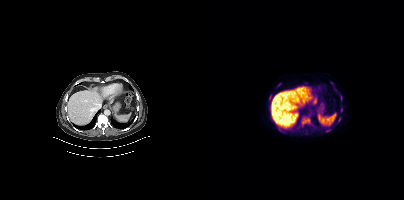
Coordinates are pixels of the whole 404×200 image, on the PET (right) panel. (showing 8 of 10 foci) PSMA-avid tumor lesion bounding boxes (x1, y1, x2, y2): x1=302 y1=117 x2=310 y2=124 | x1=280 y1=130 x2=285 y2=132 | x1=326 y1=129 x2=330 y2=132 | x1=340 y1=107 x2=342 y2=112 | x1=269 y1=95 x2=271 y2=99 | x1=338 y1=117 x2=340 y2=122. Small PSMA-avid foci (2 to 4 PET voxels across) near (center x, center y): (279, 84) | (331, 82).